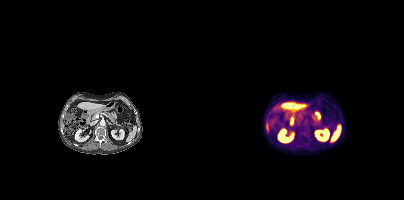
No PSMA-avid tumor lesions on this slice.